Two-panel axial: CT | PSMA PET, [18F]PSMA-1007 tracer. Acquired on Siemens Biograph mCT Flow 20.
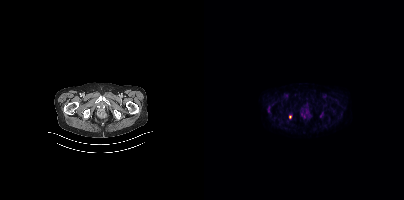
Only PSMA-avid lesion pieces thinner than 2 PET voxels on this slice (not listed).